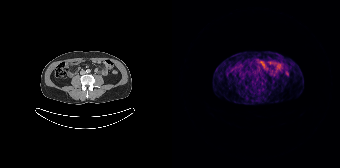
modality: PSMA PET/CT | tracer: 68Ga | view: axial
This slice has no annotated PSMA-avid lesion.